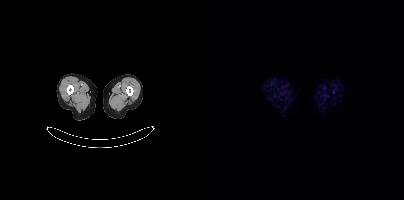
Negative for PSMA-avid disease on this slice.
modality: PSMA PET/CT | tracer: [18F]PSMA-1007 | view: axial | PET matrix: 200×200